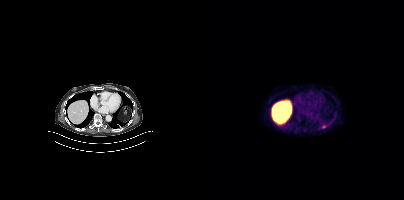
Findings: Coordinates are pixels of the whole 404×200 image, on the PET (right) panel. PSMA-avid tumor lesion bounding box (x1, y1, x2, y2): x1=322 y1=125 x2=326 y2=128.
Technique: Left: CT. Right: PSMA PET, same axial level, [18F]PSMA-1007 tracer. slice position z = -594 mm.